Technique: Left: CT. Right: PSMA PET, same axial level, 18F tracer. PET matrix 200×200, 4.1 mm in-plane voxel size.
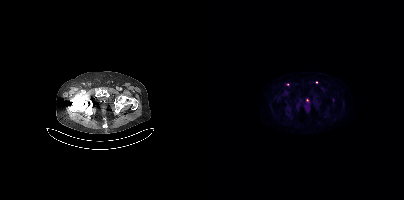
Findings: Coordinates are pixels of the whole 404×200 image, on the PET (right) panel. Small PSMA-avid foci (2 to 4 PET voxels across) near (center x, center y): (316, 82) / (287, 84).